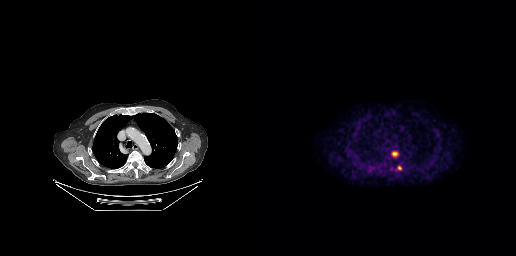
Coordinates are pixels of the whole 516×256 image, on the PET (right) panel. Small PSMA-avid foci (2 to 4 PET voxels across) near (center x, center y): (394, 153) / (399, 167). Paired axial CT (left) and PSMA PET (right), [18F]PSMA-1007 tracer. Slice 230 of 299.